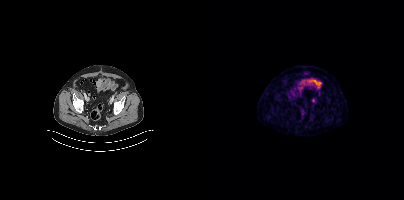
Technique: Two-panel axial: CT | PSMA PET, 68Ga-PSMA tracer. acquired on Siemens Biograph mCT Flow 20.
Findings: Coordinates are pixels of the whole 404×200 image, on the PET (right) panel. Small PSMA-avid focus (2 to 4 PET voxels across) near (center x, center y): (313, 100).